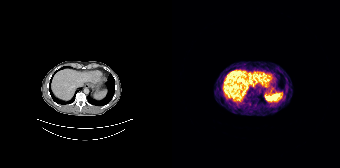
Negative for PSMA-avid disease on this slice.